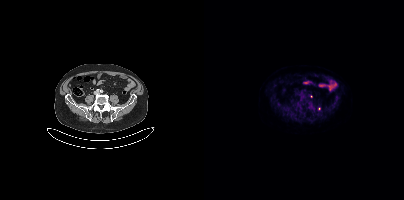
modality: PSMA PET/CT | tracer: 18F-PSMA | view: axial
Coordinates are pixels of the whole 404×200 image, on the PET (right) panel. Small PSMA-avid focus (2 to 4 PET voxels across) near (center x, center y): (319, 108).